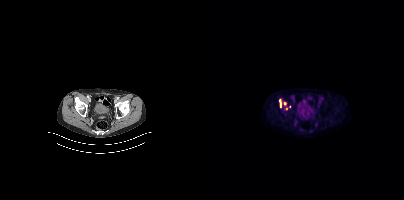
Coordinates are pixels of the whole 404×200 image, on the PET (right) panel. PSMA-avid tumor lesion bounding box (x1, y1, x2, y2): x1=279 y1=99 x2=281 y2=107. Small PSMA-avid foci (2 to 4 PET voxels across) near (center x, center y): (286, 108); (284, 103); (289, 106).
modality: PSMA PET/CT | tracer: 18F-PSMA | view: axial | PET matrix: 200×200